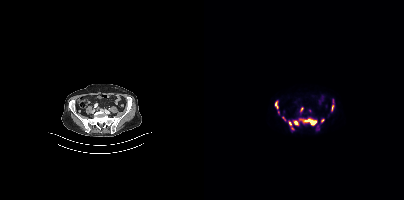
Findings: Coordinates are pixels of the whole 404×200 image, on the PET (right) panel. PSMA-avid tumor lesion bounding boxes (x0, y0)-(x1, y1): (299, 119)-(316, 125) / (293, 121)-(298, 125) / (275, 101)-(278, 108) / (331, 105)-(333, 111) / (289, 121)-(291, 125) / (282, 116)-(285, 120). Small PSMA-avid foci (2 to 4 PET voxels across) near (center x, center y): (322, 120) / (292, 128) / (301, 109).
Technique: Left: CT. Right: PSMA PET, same axial level, 18F-PSMA tracer. PET matrix 200×200, 4.1 mm in-plane voxel size.